Paired axial CT (left) and PSMA PET (right), 68Ga-PSMA tracer.
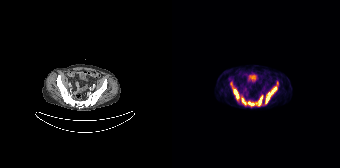
Coordinates are pixels of the whole 340×168 image, on the PET (right) panel. PSMA-avid tumor lesion bounding boxes:
| # | x0 | y0 | x1 | y1 |
|---|---|---|---|---|
| 1 | 265 | 81 | 278 | 104 |
| 2 | 241 | 95 | 263 | 105 |
| 3 | 231 | 82 | 239 | 100 |